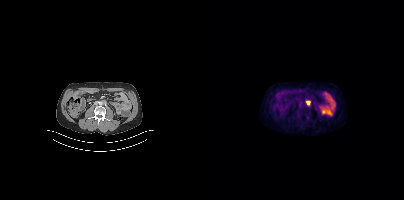
{"modality":"PSMA PET/CT","view":"axial","tracer":"18F-PSMA","image_size":[404,200],"boxes_on":"pet_panel","coord_format":"x0,y0,x1,y1","lesion_bboxes":[[306,100,310,105]],"small_foci_centers":[[299,105]]}